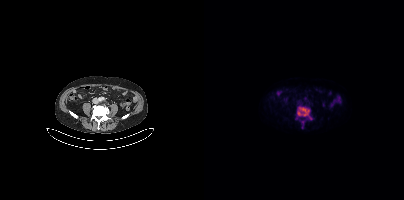
Two-panel axial: CT | PSMA PET, 18F tracer. Acquired on Siemens Biograph mCT Flow 20. Slice 146 of 431. PET matrix 200×200, 4.1 mm in-plane voxel size.
Coordinates are pixels of the whole 404×200 image, on the PET (right) panel. PSMA-avid tumor lesion bounding boxes (partial; 2 more foci not listed):
| # | x0 | y0 | x1 | y1 |
|---|---|---|---|---|
| 1 | 297 | 106 | 312 | 119 |
Small PSMA-avid focus (2 to 4 PET voxels across) near (center x, center y): (302, 122).